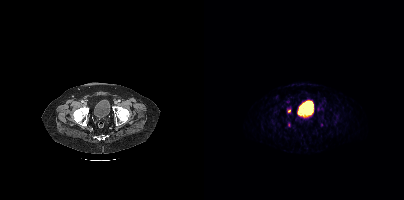
{"modality":"PSMA PET/CT","view":"axial","tracer":"68Ga-PSMA","image_size":[404,200],"boxes_on":"pet_panel","coord_format":"x0,y0,x1,y1","lesion_bboxes":[],"small_foci_centers":[[289,111]]}